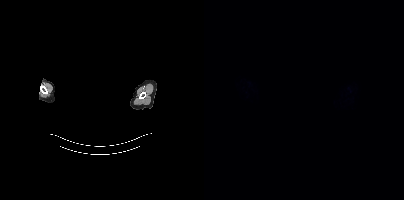
The face region was removed for patient privacy by blanking a rectangle over the head. Paired axial CT (left) and PSMA PET (right), [18F]PSMA-1007 tracer. No PSMA-avid tumor lesions on this slice.